Technique: Paired axial CT (left) and PSMA PET (right), 18F-PSMA tracer.
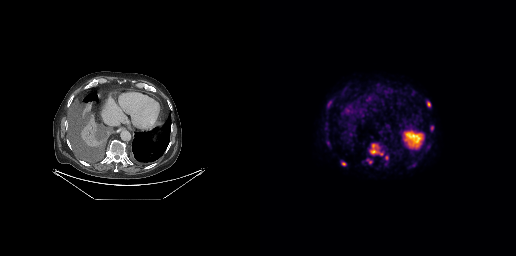
Findings: Coordinates are pixels of the whole 516×256 image, on the PET (right) panel. (showing 6 of 7 foci) PSMA-avid tumor lesion bounding boxes (x1, y1, x2, y2): x1=370 y1=143 x2=382 y2=155; x1=427 y1=101 x2=430 y2=106. Small PSMA-avid foci (2 to 4 PET voxels across) near (center x, center y): (343, 163); (432, 127); (386, 157); (370, 162).